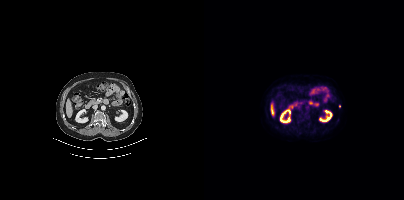
Coordinates are pixels of the whole 404×200 image, on the PET (right) panel. Small PSMA-avid focus (2 to 4 PET voxels across) near (center x, center y): (339, 106). Paired axial CT (left) and PSMA PET (right), 18F tracer. Slice position z = -1276 mm. PET matrix 200×200, 4.1 mm in-plane voxel size.